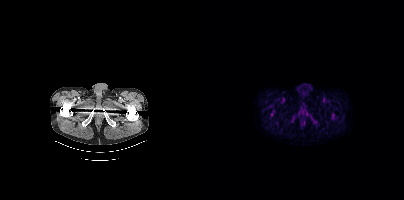
{"modality":"PSMA PET/CT","view":"axial","tracer":"[18F]PSMA-1007","image_size":[404,200],"boxes_on":"pet_panel","coord_format":"x0,y0,x1,y1","psma_avid_lesions":false}